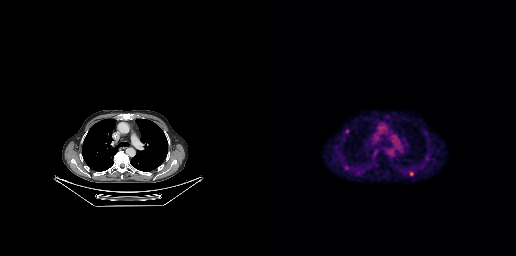
Paired axial CT (left) and PSMA PET (right), 18F tracer. PET matrix 256×256, 2.7 mm in-plane voxel size. Coordinates are pixels of the whole 516×256 image, on the PET (right) panel. Small PSMA-avid foci (2 to 4 PET voxels across) near (center x, center y): (427, 158) / (411, 173).